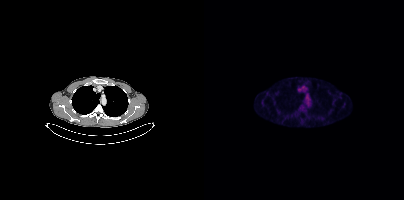
modality: PSMA PET/CT | tracer: 18F-PSMA | view: axial
No PSMA-avid tumor lesions on this slice.